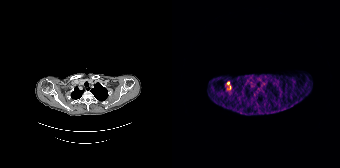
Coordinates are pixels of the whole 340×168 image, on the PET (right) panel. (showing 1 of 2 foci) Small PSMA-avid focus (2 to 4 PET voxels across) near (center x, center y): (228, 83).